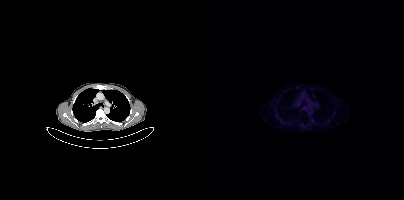
Negative for PSMA-avid disease on this slice.